Face de-identified by blanking a block of the head.
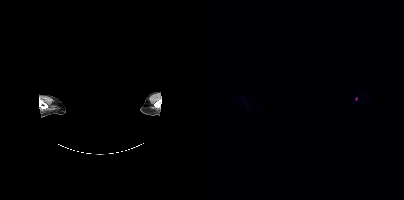
Coordinates are pixels of the whole 404×200 image, on the PET (right) panel. (showing 1 of 2 foci) Small PSMA-avid focus (2 to 4 PET voxels across) near (center x, center y): (356, 98).